Two-panel axial: CT | PSMA PET, 68Ga tracer. Acquired on Siemens Biograph 64-4R TruePoint. PET matrix 168×168, 4.1 mm in-plane voxel size.
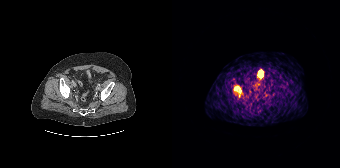
Coordinates are pixels of the whole 340×168 image, on the PET (right) panel. PSMA-avid tumor lesion bounding boxes:
| # | x0 | y0 | x1 | y1 |
|---|---|---|---|---|
| 1 | 233 | 85 | 241 | 97 |